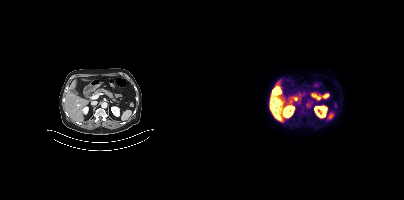
Technique: Paired axial CT (left) and PSMA PET (right), [18F]PSMA-1007 tracer. acquired on Siemens Biograph mCT Flow 20. PET matrix 200×200, 4.1 mm in-plane voxel size.
Findings: This slice has no annotated PSMA-avid lesion.